Left: CT. Right: PSMA PET, same axial level, 18F tracer.
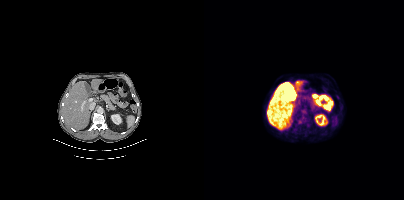
Coordinates are pixels of the whole 404×200 image, on the PET (right) panel. Small PSMA-avid focus (2 to 4 PET voxels across) near (center x, center y): (300, 120).